Two-panel axial: CT | PSMA PET, [18F]PSMA-1007 tracer. PET matrix 200×200, 4.1 mm in-plane voxel size.
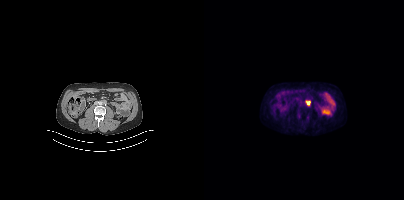
Coordinates are pixels of the whole 404×200 image, on the PET (right) panel. PSMA-avid tumor lesion bounding box (x0,y0,x1,y1): [306,100,310,105].